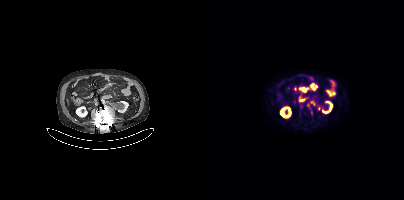
{"modality":"PSMA PET/CT","view":"axial","tracer":"18F","image_size":[404,200],"boxes_on":"pet_panel","coord_format":"x0,y0,x1,y1","lesion_bboxes":[[306,104,312,115],[299,87,307,91],[311,84,316,90],[311,101,314,105]],"small_foci_centers":[[301,106],[295,88]]}